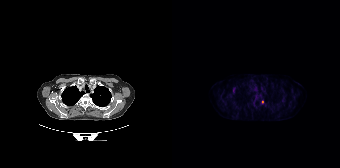
Coordinates are pixels of the whole 340×168 image, on the PET (right) panel. Small PSMA-avid foci (2 to 4 PET voxels across) near (center x, center y): (234, 89) | (262, 102).